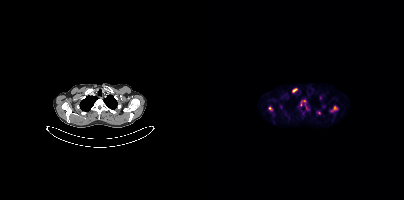
{"image_size":[404,200],"boxes_on":"pet_panel","coord_format":"x0,y0,x1,y1","partial":true,"lesion_bboxes":[[300,99,309,110],[330,105,338,112],[268,106,273,111],[292,88,297,93]],"small_foci_centers":[[318,112],[320,98],[280,107]],"modality":"PSMA PET/CT","view":"axial","tracer":"18F"}